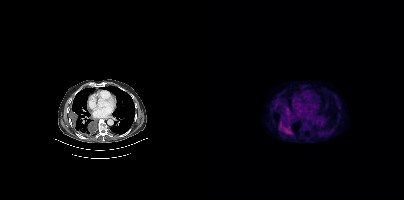
Coordinates are pixels of the whole 404×200 image, on the PET (right) panel. PSMA-avid tumor lesion bounding boxes:
| # | x0 | y0 | x1 | y1 |
|---|---|---|---|---|
| 1 | 279 | 121 | 291 | 134 |
| 2 | 285 | 108 | 291 | 115 |
Left: CT. Right: PSMA PET, same axial level, 18F-PSMA tracer. Acquired on Siemens Biograph mCT Flow 20. Slice position z = -1066 mm. PET matrix 200×200, 4.1 mm in-plane voxel size.